- Two-panel axial: CT | PSMA PET, [68Ga]Ga-PSMA-11 tracer
- slice position z = -1214 mm
- PET matrix 168×168, 4.1 mm in-plane voxel size
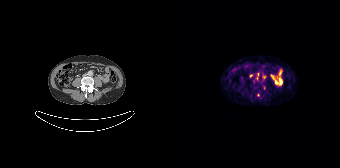
Findings: Coordinates are pixels of the whole 340×168 image, on the PET (right) panel. (showing 3 of 5 foci) Small PSMA-avid foci (2 to 4 PET voxels across) near (center x, center y): (264, 76) / (258, 95) / (253, 80).